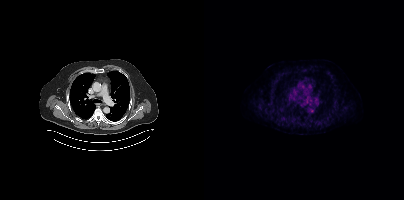
{"image_size":[404,200],"boxes_on":"pet_panel","coord_format":"x0,y0,x1,y1","partial":true,"lesion_bboxes":[],"modality":"PSMA PET/CT","view":"axial","tracer":"[18F]PSMA-1007"}